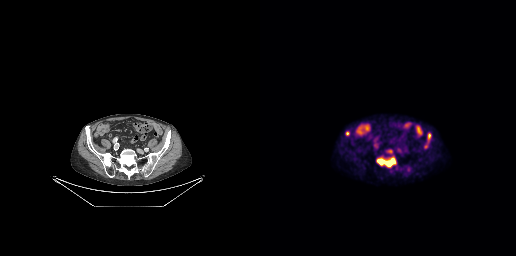
Findings: Coordinates are pixels of the whole 516×256 image, on the PET (right) panel. PSMA-avid tumor lesion bounding boxes (x0, y0)-(x1, y1): (377, 158)-(395, 166) | (428, 133)-(431, 141) | (345, 131)-(349, 135).
Technique: Two-panel axial: CT | PSMA PET, 18F-PSMA tracer. slice position z = -597 mm.